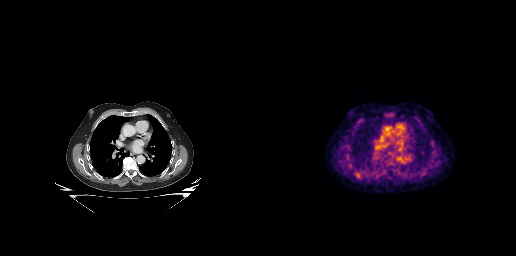
Left: CT. Right: PSMA PET, same axial level, 18F-PSMA tracer. Negative for PSMA-avid disease on this slice.